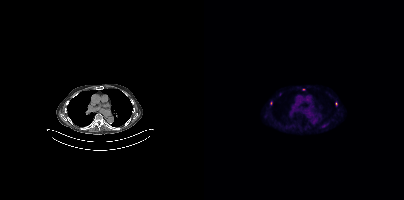
Left: CT. Right: PSMA PET, same axial level, 18F-PSMA tracer. Acquired on Siemens Biograph mCT Flow 20. Slice 256 of 385. PET matrix 200×200, 4.1 mm in-plane voxel size. Coordinates are pixels of the whole 404×200 image, on the PET (right) panel. Small PSMA-avid foci (2 to 4 PET voxels across) near (center x, center y): (336, 103) / (303, 89) / (270, 103).